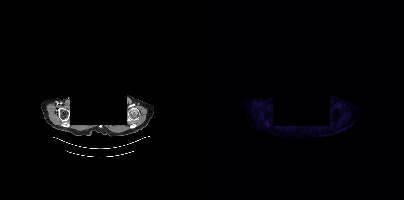
Privacy masking over the head, with the pixels inside a rectangle set to black. Left: CT. Right: PSMA PET, same axial level, 18F tracer. Negative for PSMA-avid disease on this slice.